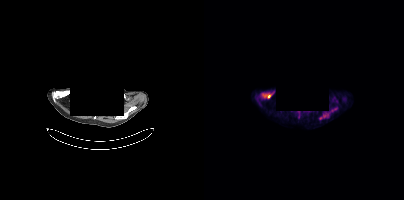
redaction: privacy mask over head | modality: PSMA PET/CT | tracer: 18F | view: axial | PET matrix: 200×200
Coordinates are pixels of the whole 404×200 image, on the PET (right) panel. (showing 2 of 3 foci) PSMA-avid tumor lesion bounding boxes (x0, y0)-(x1, y1): (262, 93)-(272, 98); (323, 114)-(328, 118).